Some pixels were blanked for anonymization. Left: CT. Right: PSMA PET, same axial level, 18F-PSMA tracer. Acquired on Siemens Biograph mCT Flow 20. Slice 405 of 466. PET matrix 200×200, 4.1 mm in-plane voxel size.
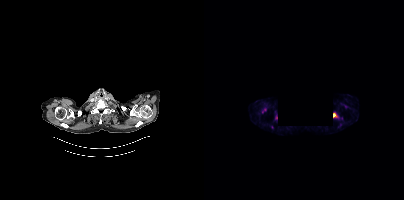
Coordinates are pixels of the whole 404×200 image, on the PET (right) panel. PSMA-avid tumor lesion bounding boxes (x1, y1, x2, y2): x1=262 y1=107 x2=266 y2=113 | x1=333 y1=113 x2=336 y2=117. Small PSMA-avid focus (2 to 4 PET voxels across) near (center x, center y): (276, 117).